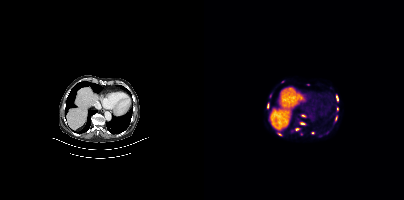
Findings: Coordinates are pixels of the whole 404×200 image, on the PET (right) panel. (showing 10 of 14 foci) PSMA-avid tumor lesion bounding boxes (x1, y1, x2, y2): x1=295 y1=128 x2=299 y2=130 | x1=336 y1=96 x2=337 y2=100. Small PSMA-avid foci (2 to 4 PET voxels across) near (center x, center y): (279, 134) | (308, 84) | (303, 115) | (301, 123) | (313, 132) | (337, 108) | (268, 120) | (327, 132).
Technique: Left: CT. Right: PSMA PET, same axial level, [68Ga]Ga-PSMA-11 tracer. slice 226 of 409.